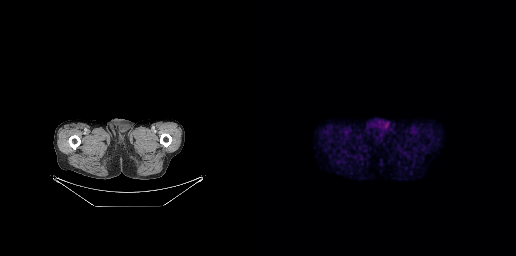
{"image_size":[516,256],"boxes_on":"pet_panel","coord_format":"x0,y0,x1,y1","psma_avid_lesions":false,"modality":"PSMA PET/CT","view":"axial","tracer":"[18F]PSMA-1007"}